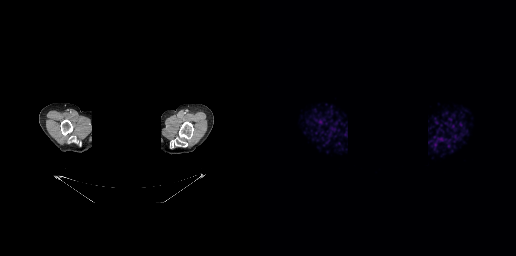
{"modality":"PSMA PET/CT","view":"axial","tracer":"[68Ga]Ga-PSMA-11","image_size":[516,256],"boxes_on":"pet_panel","coord_format":"x0,y0,x1,y1","de-identification":"privacy mask over head","psma_avid_lesions":false}